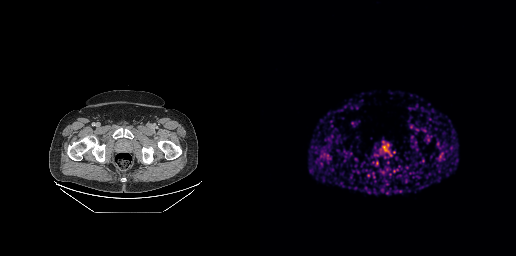
Coordinates are pixels of the whole 516×256 image, on the PET (right) panel. PSMA-avid tumor lesion bounding boxes (partial; 1 more focus not listed):
| # | x0 | y0 | x1 | y1 |
|---|---|---|---|---|
| 1 | 383 | 146 | 386 | 150 |
Two-panel axial: CT | PSMA PET, 68Ga tracer. Acquired on GE Discovery 690. Slice position z = -765 mm. PET matrix 256×256, 2.7 mm in-plane voxel size.